- Two-panel axial: CT | PSMA PET, 18F-PSMA tracer
- acquired on Siemens Biograph mCT Flow 20
- slice position z = -710 mm
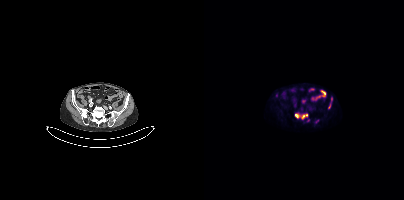
Findings: Coordinates are pixels of the whole 404×200 image, on the PET (right) panel. PSMA-avid tumor lesion bounding box (x0,y0,x1,y1): [302,114,307,118]. Small PSMA-avid foci (2 to 4 PET voxels across) near (center x, center y): (296, 115), (329, 106).